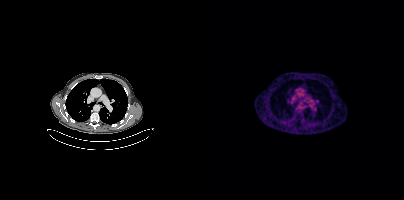
This slice has no annotated PSMA-avid lesion.